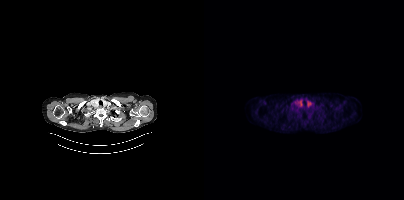
This slice has no annotated PSMA-avid lesion.
modality: PSMA PET/CT | tracer: 18F | view: axial